Technique: Two-panel axial: CT | PSMA PET, 18F tracer.
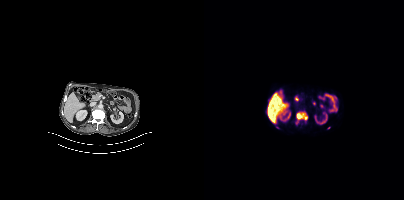
Findings: Coordinates are pixels of the whole 404×200 image, on the PET (right) panel. PSMA-avid tumor lesion bounding box (x0,y0,x1,y1): [296,113,307,119]. Small PSMA-avid foci (2 to 4 PET voxels across) near (center x, center y): (329, 127) (277, 127).